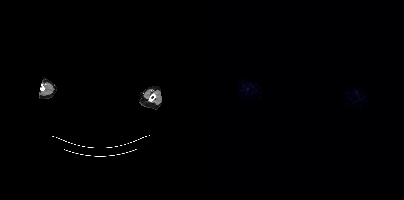
A rectangular block over the head has been blanked out for de-identification.
Negative for PSMA-avid disease on this slice.